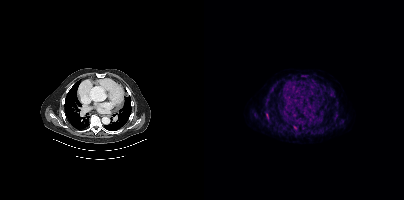
Findings: Coordinates are pixels of the whole 404×200 image, on the PET (right) panel. PSMA-avid tumor lesion bounding box (x0,y0,x1,y1): [266,114,268,118]. Small PSMA-avid focus (2 to 4 PET voxels across) near (center x, center y): (295, 127).
Technique: Paired axial CT (left) and PSMA PET (right), [18F]PSMA-1007 tracer.